Left: CT. Right: PSMA PET, same axial level, 68Ga tracer.
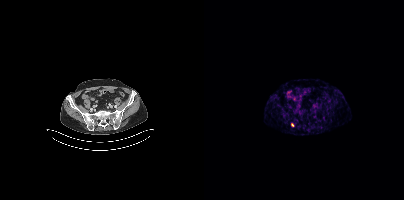
Coordinates are pixels of the whole 404×200 image, on the PET (right) panel. Small PSMA-avid focus (2 to 4 PET voxels across) near (center x, center y): (292, 124).